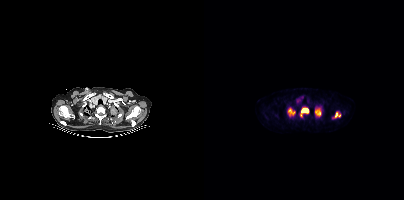
{"image_size":[404,200],"boxes_on":"pet_panel","coord_format":"x0,y0,x1,y1","lesion_bboxes":[[300,108,308,116],[315,110,321,116],[288,108,294,114],[335,112,340,117]],"small_foci_centers":[[319,108]],"modality":"PSMA PET/CT","view":"axial","tracer":"[18F]PSMA-1007"}